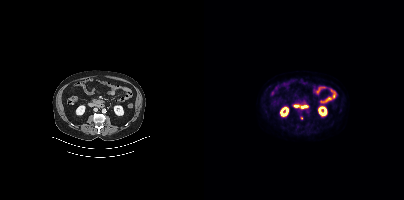
{"modality":"PSMA PET/CT","view":"axial","tracer":"18F-PSMA","image_size":[404,200],"boxes_on":"pet_panel","coord_format":"x0,y0,x1,y1","partial":true,"lesion_bboxes":[]}